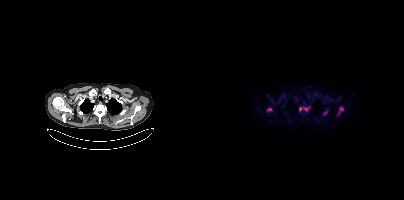
{"modality":"PSMA PET/CT","view":"axial","tracer":"18F","image_size":[404,200],"boxes_on":"pet_panel","coord_format":"x0,y0,x1,y1","lesion_bboxes":[[338,106,343,114],[303,108,307,110]],"small_foci_centers":[[269,109],[300,108],[324,113],[326,111]]}